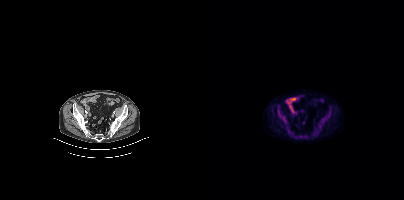
Coordinates are pixels of the whole 404×200 image, on the PET (right) panel. PSMA-avid tumor lesion bounding boxes (x0, y0)-(x1, y1): (320, 117)-(326, 123) / (277, 105)-(280, 115) / (326, 108)-(330, 117) / (282, 118)-(287, 123). Small PSMA-avid foci (2 to 4 PET voxels across) near (center x, center y): (305, 136) / (301, 136). Two-panel axial: CT | PSMA PET, 18F-PSMA tracer.